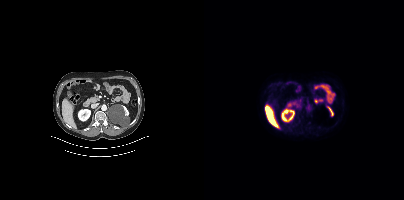
modality: PSMA PET/CT | tracer: [18F]PSMA-1007 | view: axial
No PSMA-avid tumor lesions on this slice.